Paired axial CT (left) and PSMA PET (right), 68Ga-PSMA tracer. Slice 82 of 195.
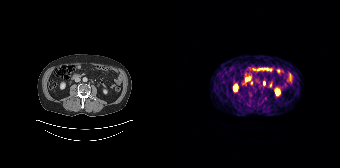
Only PSMA-avid lesion pieces thinner than 2 PET voxels on this slice (not listed).